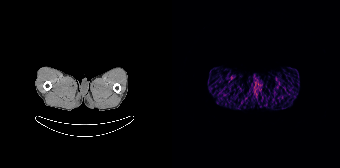
This slice has no annotated PSMA-avid lesion.